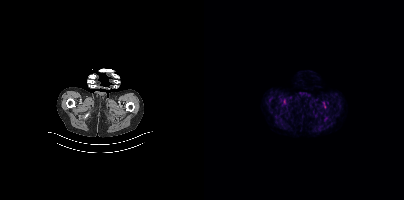
Findings: This slice has no annotated PSMA-avid lesion.
Technique: Two-panel axial: CT | PSMA PET, [18F]PSMA-1007 tracer. slice 26 of 421.